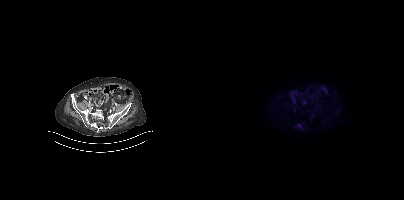
{"modality":"PSMA PET/CT","view":"axial","tracer":"[18F]PSMA-1007","image_size":[404,200],"boxes_on":"pet_panel","coord_format":"x0,y0,x1,y1","lesion_bboxes":[],"small_foci_centers":[[299,125]]}